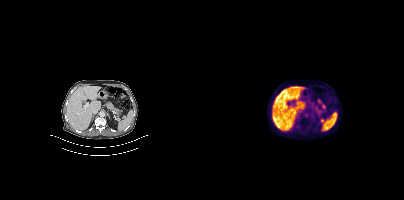
This slice has no annotated PSMA-avid lesion.